Paired axial CT (left) and PSMA PET (right), 18F-PSMA tracer. Slice 202 of 421.
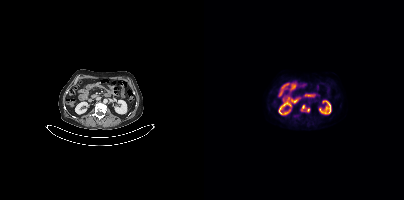
Coordinates are pixels of the whole 404×200 image, on the PET (right) panel. Small PSMA-avid foci (2 to 4 PET voxels across) near (center x, center y): (303, 106); (308, 110).